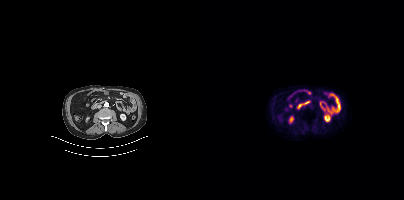
Technique: Left: CT. Right: PSMA PET, same axial level, 18F tracer. acquired on Siemens Biograph mCT Flow 20. PET matrix 200×200, 4.1 mm in-plane voxel size.
Findings: No tumor lesions annotated on this slice.